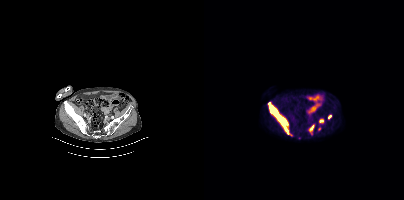
Coordinates are pixels of the whole 404×200 image, on the PET (right) panel. PSMA-avid tumor lesion bounding boxes:
| # | x0 | y0 | x1 | y1 |
|---|---|---|---|---|
| 1 | 268 | 102 | 291 | 135 |
| 2 | 309 | 124 | 314 | 133 |
| 3 | 328 | 114 | 331 | 119 |
| 4 | 319 | 119 | 323 | 122 |
Small PSMA-avid focus (2 to 4 PET voxels across) near (center x, center y): (319, 128).
Two-panel axial: CT | PSMA PET, 18F-PSMA tracer. Slice position z = -180 mm.